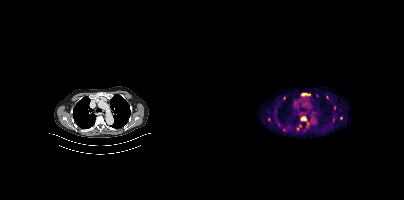
{"modality":"PSMA PET/CT","view":"axial","tracer":"18F","image_size":[404,200],"boxes_on":"pet_panel","coord_format":"x0,y0,x1,y1","partial":true,"lesion_bboxes":[[301,93,310,95],[301,117,306,120]],"small_foci_centers":[[333,119],[284,98],[297,128],[268,119]]}